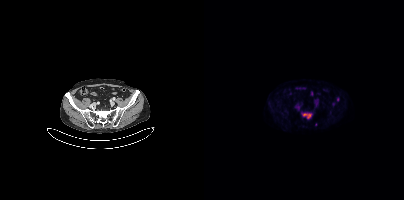
Coordinates are pixels of the whole 404×200 image, on the PET (right) panel. (showing 2 of 3 foci) PSMA-avid tumor lesion bounding box (x1, y1, x2, y2): x1=302 y1=113 x2=311 y2=118. Small PSMA-avid focus (2 to 4 PET voxels across) near (center x, center y): (337, 99).